- Left: CT. Right: PSMA PET, same axial level, [18F]PSMA-1007 tracer
- slice 127 of 508
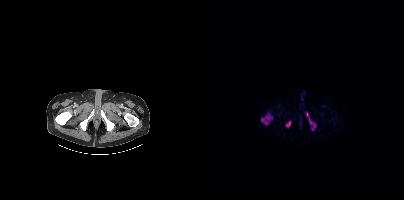
Findings: Coordinates are pixels of the whole 404×200 image, on the PET (right) panel. PSMA-avid tumor lesion bounding boxes (x1, y1, x2, y2): x1=261 y1=113 x2=271 y2=124; x1=309 y1=118 x2=315 y2=127; x1=286 y1=121 x2=290 y2=126; x1=306 y1=112 x2=308 y2=116. Small PSMA-avid focus (2 to 4 PET voxels across) near (center x, center y): (312, 128).